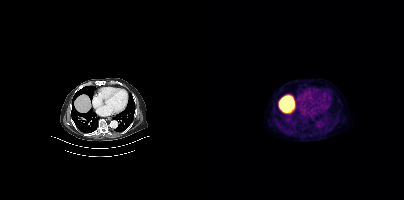
modality: PSMA PET/CT | tracer: [18F]PSMA-1007 | view: axial
No PSMA-avid tumor lesions on this slice.